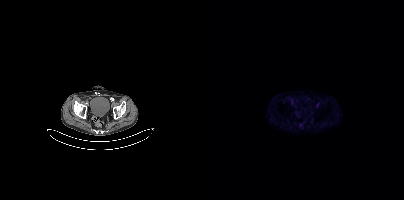
Left: CT. Right: PSMA PET, same axial level, 18F-PSMA tracer. Acquired on Siemens Biograph mCT Flow 20. PET matrix 200×200, 4.1 mm in-plane voxel size. No PSMA-avid tumor lesions on this slice.